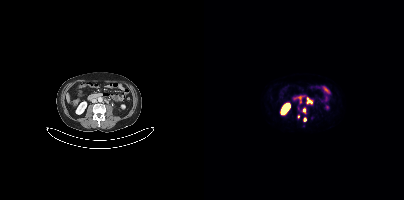
Findings: Coordinates are pixels of the whole 404×200 image, on the PET (right) panel. (showing 6 of 7 foci) PSMA-avid tumor lesion bounding boxes (x0,y0,x1,y1): [307,98,311,103]; [303,108,305,112]; [300,98,301,103]. Small PSMA-avid foci (2 to 4 PET voxels across) near (center x, center y): (312, 118); (298, 116); (304, 119).
Technique: Two-panel axial: CT | PSMA PET, [68Ga]Ga-PSMA-11 tracer. acquired on Siemens Biograph mCT Flow 20.